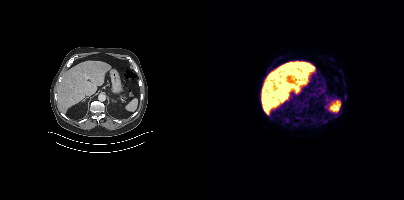
No PSMA-avid tumor lesions on this slice.